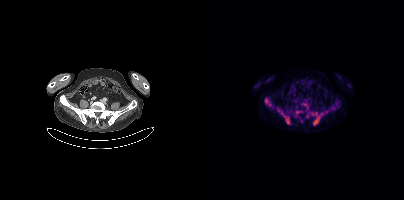
Coordinates are pixels of the whole 404×200 image, on the PET (right) panel. (showing 5 of 8 foci) PSMA-avid tumor lesion bounding boxes (x0, y0)-(x1, y1): (312, 112)-(323, 125); (281, 112)-(290, 124); (265, 99)-(271, 106); (296, 111)-(300, 113). Small PSMA-avid focus (2 to 4 PET voxels across) near (center x, center y): (305, 105).